Technique: Paired axial CT (left) and PSMA PET (right), 18F-PSMA tracer. acquired on Siemens Biograph mCT Flow 20. PET matrix 200×200, 4.1 mm in-plane voxel size.
Note: A rectangular block over the head has been blanked out for de-identification.
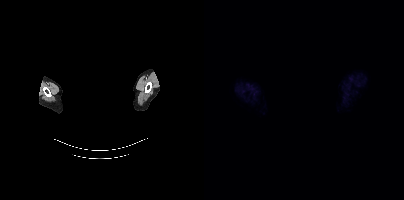
Findings: No PSMA-avid tumor lesions on this slice.